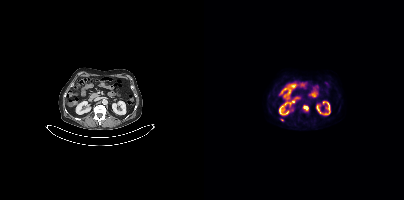
modality: PSMA PET/CT | tracer: 18F | view: axial
Coordinates are pixels of the whole 404×200 image, on the PET (right) panel. PSMA-avid tumor lesion bounding box (x0, y0)-(x1, y1): (303, 105)-(308, 110). Small PSMA-avid focus (2 to 4 PET voxels across) near (center x, center y): (281, 120).